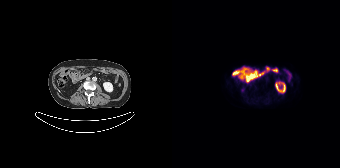
This slice has no annotated PSMA-avid lesion.